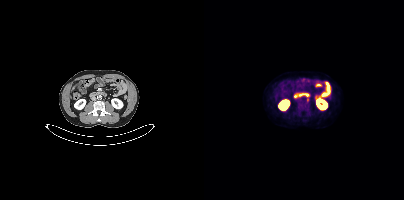
Only PSMA-avid lesion pieces thinner than 2 PET voxels on this slice (not listed). Two-panel axial: CT | PSMA PET, 18F-PSMA tracer.